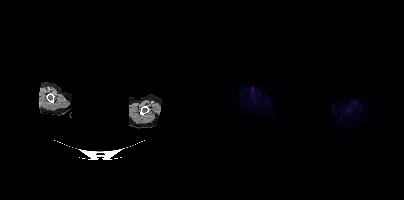
{"modality":"PSMA PET/CT","view":"axial","tracer":"[18F]PSMA-1007","image_size":[404,200],"boxes_on":"pet_panel","coord_format":"x0,y0,x1,y1","deidentification":"head region blanked (face removed)","psma_avid_lesions":false}